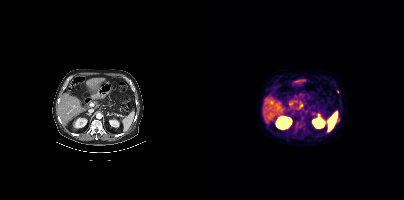
Coordinates are pixels of the whole 404×200 image, on the PET (right) panel. Small PSMA-avid foci (2 to 4 PET voxels across) near (center x, center y): (338, 120); (337, 91).
modality: PSMA PET/CT | tracer: [18F]PSMA-1007 | view: axial | PET matrix: 200×200